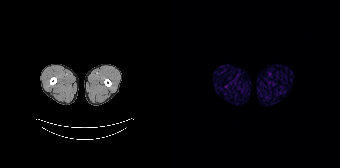
modality: PSMA PET/CT | tracer: [68Ga]Ga-PSMA-11 | view: axial
Negative for PSMA-avid disease on this slice.